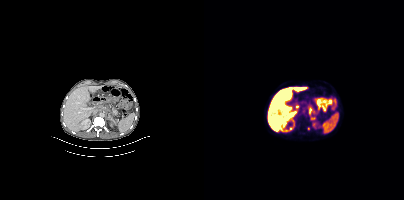
{"image_size":[404,200],"boxes_on":"pet_panel","coord_format":"x0,y0,x1,y1","lesion_bboxes":[[309,107,314,115],[311,117,315,119]],"small_foci_centers":[[308,128]],"modality":"PSMA PET/CT","view":"axial","tracer":"[18F]PSMA-1007"}